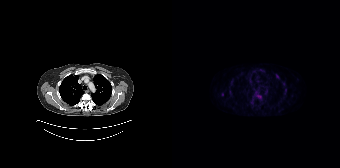
{"modality":"PSMA PET/CT","view":"axial","tracer":"[18F]PSMA-1007","image_size":[340,168],"boxes_on":"pet_panel","coord_format":"x0,y0,x1,y1","lesion_bboxes":[[256,93,261,98],[221,92,223,96],[276,74,279,78]]}